Left: CT. Right: PSMA PET, same axial level, 18F tracer.
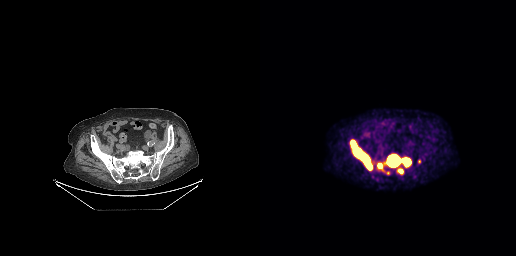
Coordinates are pixels of the whole 516×256 image, on the PET (right) panel. (showing 2 of 3 foci) PSMA-avid tumor lesion bounding boxes (x0, y0)-(x1, y1): (377, 153)-(411, 174); (350, 139)-(372, 170).